- Two-panel axial: CT | PSMA PET, 18F-PSMA tracer
- slice 135 of 263
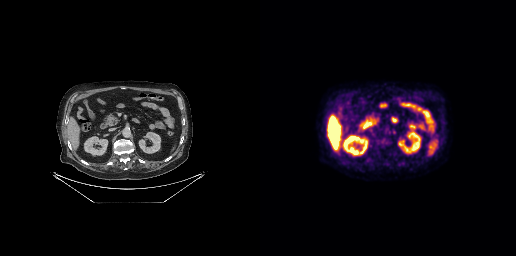
Findings: Coordinates are pixels of the whole 516×256 image, on the PET (right) panel. Small PSMA-avid focus (2 to 4 PET voxels across) near (center x, center y): (394, 132).